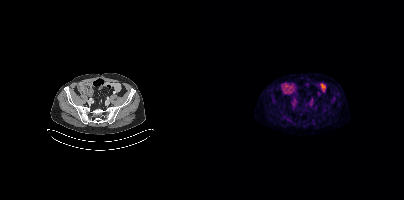
{"modality":"PSMA PET/CT","view":"axial","tracer":"18F-PSMA","image_size":[404,200],"boxes_on":"pet_panel","coord_format":"x0,y0,x1,y1","psma_avid_lesions":false}